Two-panel axial: CT | PSMA PET, 18F-PSMA tracer. PET matrix 200×200, 4.1 mm in-plane voxel size.
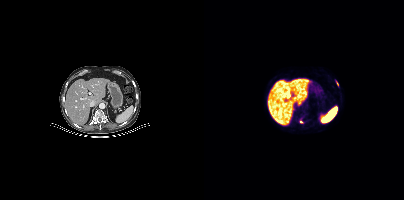
Coordinates are pixels of the whole 404×200 image, on the PET (right) panel. Small PSMA-avid foci (2 to 4 PET voxels across) near (center x, center y): (301, 121) / (337, 84).